Left: CT. Right: PSMA PET, same axial level, 18F-PSMA tracer. PET matrix 200×200, 4.1 mm in-plane voxel size.
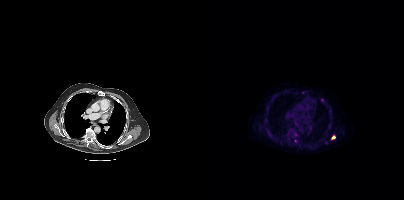
Coordinates are pixels of the whole 404×200 image, on the PET (right) panel. Small PSMA-avid foci (2 to 4 PET voxels across) near (center x, center y): (333, 137) | (295, 140).